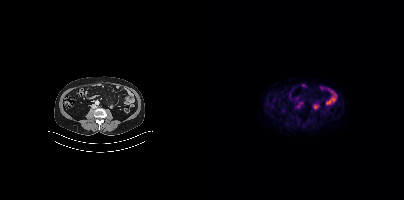
modality: PSMA PET/CT | tracer: [18F]PSMA-1007 | view: axial
This slice has no annotated PSMA-avid lesion.